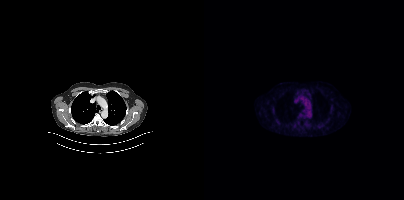
Left: CT. Right: PSMA PET, same axial level, 18F-PSMA tracer. Slice position z = -483 mm. No PSMA-avid tumor lesions on this slice.